Left: CT. Right: PSMA PET, same axial level, 68Ga tracer. PET matrix 256×256, 2.7 mm in-plane voxel size.
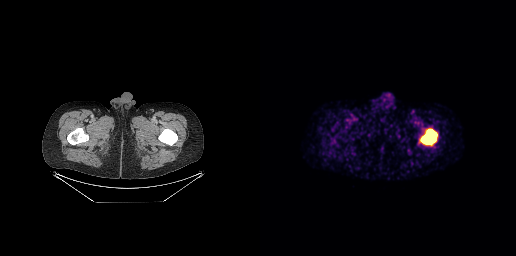
Coordinates are pixels of the whole 516×256 image, on the PET (right) panel. PSMA-avid tumor lesion bounding boxes:
| # | x0 | y0 | x1 | y1 |
|---|---|---|---|---|
| 1 | 420 | 129 | 437 | 144 |